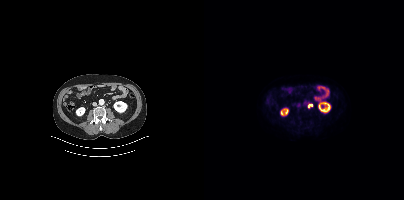
{"image_size":[404,200],"boxes_on":"pet_panel","coord_format":"x0,y0,x1,y1","lesion_bboxes":[[308,103,312,108]],"modality":"PSMA PET/CT","view":"axial","tracer":"18F"}